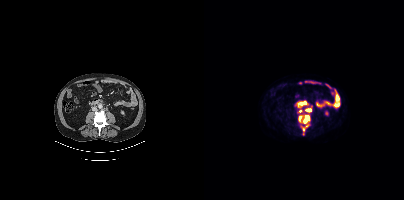
Coordinates are pixels of the whole 404×200 image, on the PET (right) panel. (showing 4 of 5 foci) PSMA-avid tumor lesion bounding boxes (x1, y1, x2, y2): x1=298 y1=114 x2=310 y2=123; x1=296 y1=100 x2=308 y2=112; x1=305 y1=106 x2=312 y2=112; x1=301 y1=124 x2=308 y2=131.